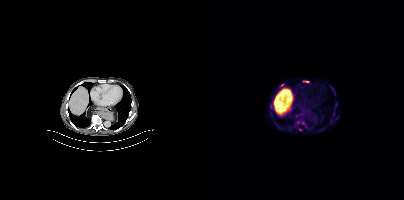
Coordinates are pixels of the whole 404×200 image, on the PET (right) panel. (showing 5 of 7 foci) PSMA-avid tumor lesion bounding boxes (x1, y1, x2, y2): x1=303 y1=81 x2=309 y2=82 | x1=279 y1=84 x2=284 y2=87. Small PSMA-avid foci (2 to 4 PET voxels across) near (center x, center y): (298, 122) | (303, 123) | (300, 129). Left: CT. Right: PSMA PET, same axial level, [18F]PSMA-1007 tracer. Acquired on Siemens Biograph mCT Flow 20. Slice position z = 312 mm.